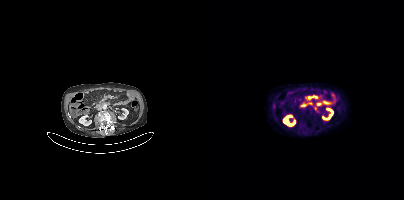
modality: PSMA PET/CT | tracer: 18F | view: axial
Coordinates are pixels of the whole 404×200 image, on the PET (right) panel. PSMA-avid tumor lesion bounding box (x1, y1, x2, y2): x1=305 y1=95 x2=318 y2=99.